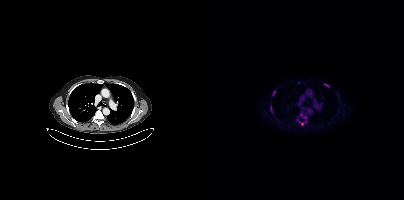
Coordinates are pixels of the whole 404×200 image, on the PET (right) panel. PSMA-avid tumor lesion bounding boxes (x0,y0,x1,y1): [272,90,275,95], [270,106,272,112], [324,84,329,87]. Small PSMA-avid focus (2 to 4 PET voxels across) near (center x, center y): (302, 124).